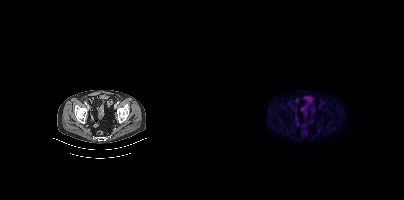
{"modality":"PSMA PET/CT","view":"axial","tracer":"18F-PSMA","image_size":[404,200],"boxes_on":"pet_panel","coord_format":"x0,y0,x1,y1","psma_avid_lesions":false}